Two-panel axial: CT | PSMA PET, [18F]PSMA-1007 tracer. Slice position z = -208 mm. An anonymization step blacked out a rectangle over the head in this scan.
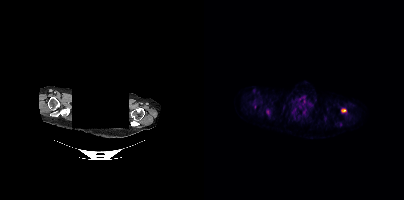
Coordinates are pixels of the whole 404×200 image, on the PET (right) panel. PSMA-avid tumor lesion bounding boxes (partial; 1 more focus not listed):
| # | x0 | y0 | x1 | y1 |
|---|---|---|---|---|
| 1 | 341 | 109 | 346 | 112 |
Small PSMA-avid focus (2 to 4 PET voxels across) near (center x, center y): (267, 112).